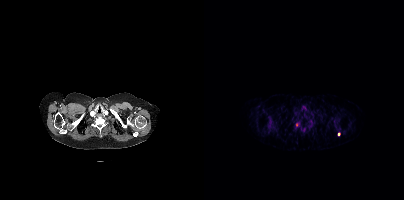
Technique: Paired axial CT (left) and PSMA PET (right), [68Ga]Ga-PSMA-11 tracer. acquired on Siemens Biograph mCT Flow 20. PET matrix 200×200, 4.1 mm in-plane voxel size.
Findings: Coordinates are pixels of the whole 404×200 image, on the PET (right) panel. (showing 1 of 2 foci) Small PSMA-avid focus (2 to 4 PET voxels across) near (center x, center y): (339, 133).